Two-panel axial: CT | PSMA PET, [18F]PSMA-1007 tracer. Slice position z = -58 mm. PET matrix 256×256, 2.7 mm in-plane voxel size. The head region is masked for de-identification.
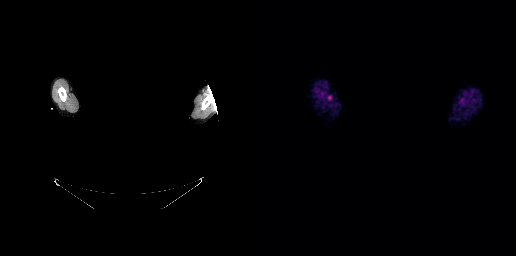
No tumor lesions annotated on this slice.